Left: CT. Right: PSMA PET, same axial level, 18F tracer. Acquired on Siemens Biograph mCT Flow 20. Slice position z = -922 mm.
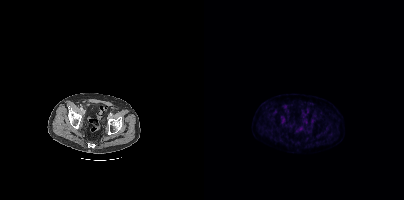
This slice has no annotated PSMA-avid lesion.